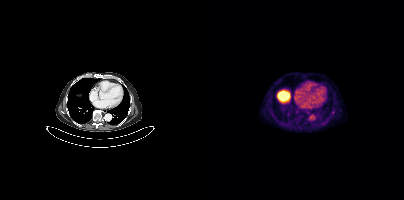
modality: PSMA PET/CT | tracer: [18F]PSMA-1007 | view: axial
Only PSMA-avid lesion pieces thinner than 2 PET voxels on this slice (not listed).